Technique: Paired axial CT (left) and PSMA PET (right), 68Ga-PSMA tracer.
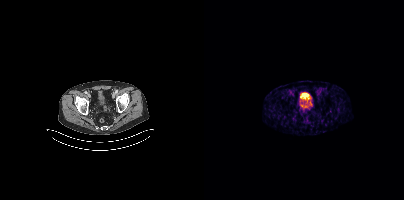
Findings: This slice has no annotated PSMA-avid lesion.